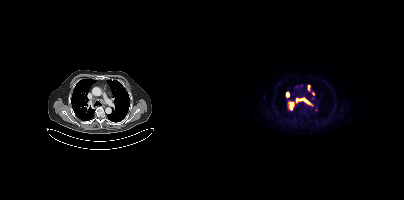
{"modality":"PSMA PET/CT","view":"axial","tracer":"18F-PSMA","image_size":[404,200],"boxes_on":"pet_panel","coord_format":"x0,y0,x1,y1","lesion_bboxes":[[300,98,309,103]],"small_foci_centers":[[297,100]]}